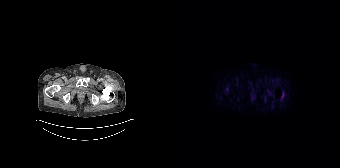
modality: PSMA PET/CT | tracer: [18F]PSMA-1007 | view: axial | PET matrix: 168×168
No PSMA-avid tumor lesions on this slice.